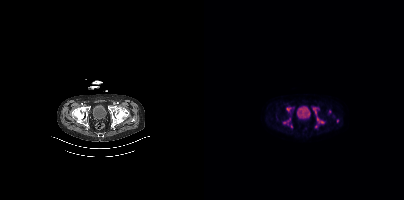
Two-panel axial: CT | PSMA PET, 18F-PSMA tracer. PET matrix 200×200, 4.1 mm in-plane voxel size. Coordinates are pixels of the whole 404×200 image, on the PET (right) panel. PSMA-avid tumor lesion bounding boxes (x1, y1, x2, y2): x1=312 y1=107 x2=324 y2=123 | x1=283 y1=118 x2=290 y2=125 | x1=286 y1=107 x2=294 y2=111. Small PSMA-avid foci (2 to 4 PET voxels across) near (center x, center y): (329, 111) | (291, 125) | (316, 126) | (337, 120).